Two-panel axial: CT | PSMA PET, 18F-PSMA tracer.
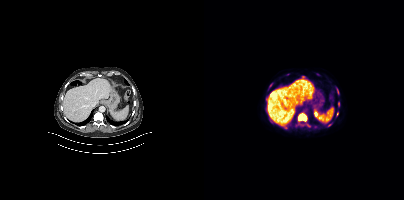
Coordinates are pixels of the whole 404×200 image, on the PET (right) panel. PSMA-avid tumor lesion bounding boxes (x0,y0,x1,y1): [298,114,306,120], [338,102,339,106]. Small PSMA-avid foci (2 to 4 PET voxels across) near (center x, center y): (329, 125), (337, 113), (337, 92).